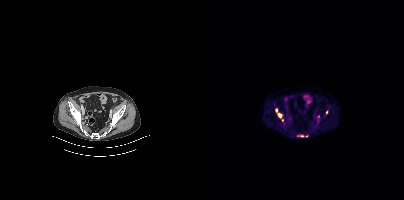
{"image_size":[404,200],"boxes_on":"pet_panel","coord_format":"x0,y0,x1,y1","partial":true,"lesion_bboxes":[[275,109,282,117],[297,135,303,137]],"small_foci_centers":[[326,112],[318,116],[282,119],[306,136]],"modality":"PSMA PET/CT","view":"axial","tracer":"18F"}